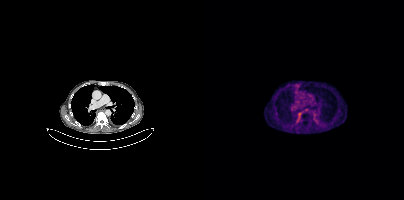
modality: PSMA PET/CT | tracer: 68Ga | view: axial | PET matrix: 200×200
No tumor lesions annotated on this slice.